Paired axial CT (left) and PSMA PET (right), [18F]PSMA-1007 tracer.
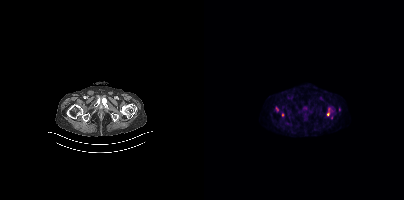
Coordinates are pixels of the whole 404×200 image, on the PET (right) panel. PSMA-avid tumor lesion bounding boxes (x1, y1, x2, y2): x1=327 y1=108 x2=330 y2=116 / x1=275 y1=106 x2=278 y2=111. Small PSMA-avid focus (2 to 4 PET voxels across) near (center x, center y): (282, 114).